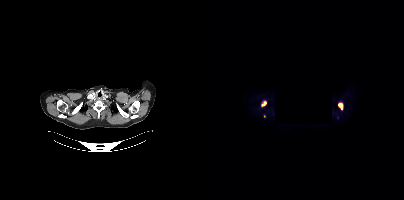
Coordinates are pixels of the whole 404×200 image, on the PET (right) panel. PSMA-avid tumor lesion bounding boxes (x1, y1, x2, y2): x1=338 y1=102 x2=343 y2=109 / x1=261 y1=100 x2=266 y2=106. Small PSMA-avid focus (2 to 4 PET voxels across) near (center x, center y): (264, 116).
modality: PSMA PET/CT | tracer: [18F]PSMA-1007 | view: axial | PET matrix: 200×200 | redaction: privacy mask (black rectangle)